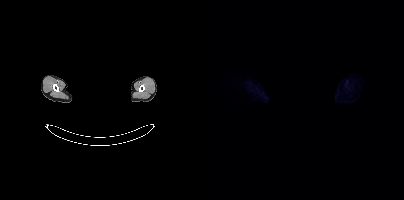
Left: CT. Right: PSMA PET, same axial level, 18F tracer. The face region was removed for patient privacy by blanking a rectangle over the head. This slice has no annotated PSMA-avid lesion.